Paired axial CT (left) and PSMA PET (right), 18F tracer. Acquired on Siemens Biograph mCT Flow 20. Slice position z = -935 mm.
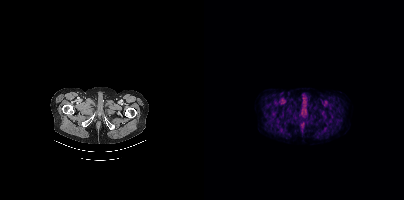
This slice has no annotated PSMA-avid lesion.